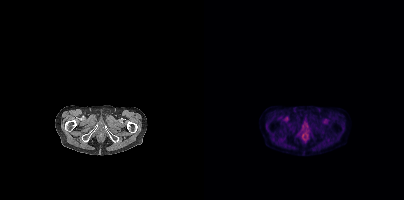
Two-panel axial: CT | PSMA PET, 18F-PSMA tracer. PET matrix 200×200, 4.1 mm in-plane voxel size. Negative for PSMA-avid disease on this slice.